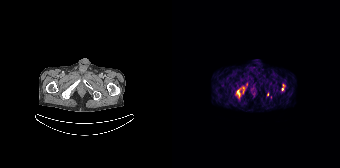
- Paired axial CT (left) and PSMA PET (right), [68Ga]Ga-PSMA-11 tracer
- acquired on Siemens Biograph 64-4R TruePoint
- slice 39 of 195
Findings: Coordinates are pixels of the whole 340×168 image, on the PET (right) panel. (showing 4 of 7 foci) PSMA-avid tumor lesion bounding box (x0, y0)-(x1, y1): (236, 89)-(240, 97). Small PSMA-avid foci (2 to 4 PET voxels across) near (center x, center y): (282, 89) | (267, 94) | (243, 88).